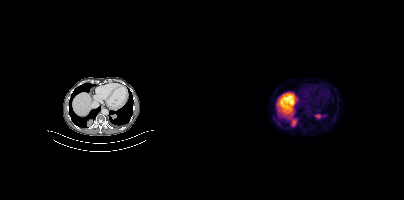
Coordinates are pixels of the whole 404×200 image, on the PET (right) panel. PSMA-avid tumor lesion bounding boxes (partial; 1 more focus not listed):
| # | x0 | y0 | x1 | y1 |
|---|---|---|---|---|
| 1 | 290 | 118 | 297 | 126 |
| 2 | 315 | 114 | 321 | 118 |
| 3 | 273 | 117 | 276 | 121 |
Small PSMA-avid focus (2 to 4 PET voxels across) near (center x, center y): (332, 99).
Paired axial CT (left) and PSMA PET (right), 18F tracer. Acquired on Siemens Biograph mCT Flow 20. Slice position z = 294 mm.